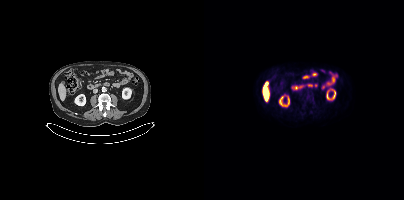
Two-panel axial: CT | PSMA PET, 18F-PSMA tracer. Acquired on Siemens Biograph mCT Flow 20. Slice 162 of 403. No PSMA-avid tumor lesions on this slice.